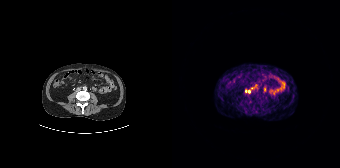
Coordinates are pixels of the whole 340×168 image, on the PET (right) panel. (showing 2 of 3 foci) Small PSMA-avid foci (2 to 4 PET voxels across) near (center x, center y): (249, 91), (245, 90).